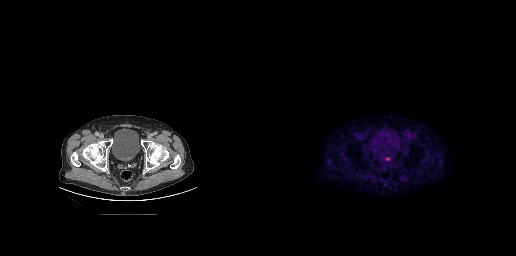
Findings: Coordinates are pixels of the whole 516×256 image, on the PET (right) panel. Small PSMA-avid focus (2 to 4 PET voxels across) near (center x, center y): (387, 159).
Technique: Two-panel axial: CT | PSMA PET, 18F tracer. slice position z = -670 mm. PET matrix 256×256, 2.7 mm in-plane voxel size.